Technique: Two-panel axial: CT | PSMA PET, 18F-PSMA tracer. slice 153 of 427.
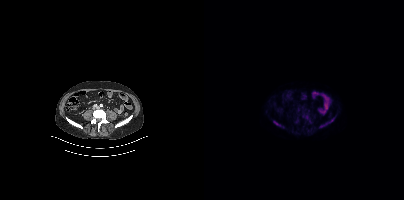
Findings: Coordinates are pixels of the whole 404×200 image, on the PET (right) panel. (showing 2 of 3 foci) PSMA-avid tumor lesion bounding boxes (x0,y0,x1,y1): [319,118,334,127] [273,121,281,126].